modality: PSMA PET/CT | tracer: [68Ga]Ga-PSMA-11 | view: axial
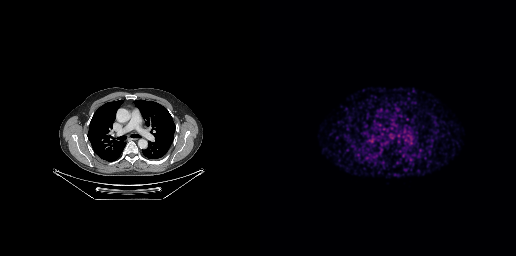
This slice has no annotated PSMA-avid lesion.